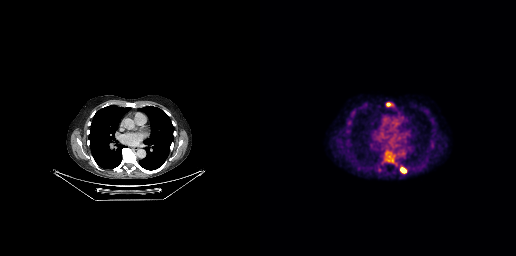
Coordinates are pixels of the whole 516×256 image, on the PET (right) panel. PSMA-avid tumor lesion bounding boxes (x1, y1, x2, y2): x1=382 y1=149 x2=397 y2=165 | x1=400 y1=167 x2=406 y2=173. Small PSMA-avid focus (2 to 4 PET voxels across) near (center x, center y): (388, 104).